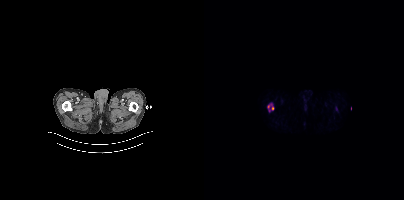
Technique: Left: CT. Right: PSMA PET, same axial level, [18F]PSMA-1007 tracer. slice position z = -892 mm.
Findings: Coordinates are pixels of the whole 404×200 image, on the PET (right) panel. PSMA-avid tumor lesion bounding box (x1, y1, x2, y2): x1=267 y1=103 x2=274 y2=111.